- Paired axial CT (left) and PSMA PET (right), 68Ga-PSMA tracer
- PET matrix 200×200, 4.1 mm in-plane voxel size
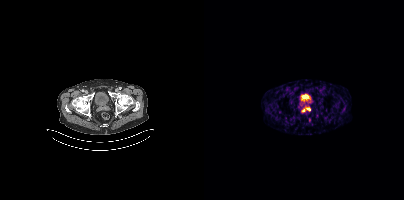
Findings: Coordinates are pixels of the whole 404×200 image, on the PET (right) panel. Small PSMA-avid foci (2 to 4 PET voxels across) near (center x, center y): (303, 110) | (309, 109).